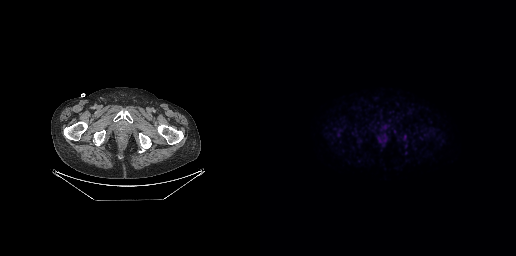
{"modality":"PSMA PET/CT","view":"axial","tracer":"18F","image_size":[516,256],"boxes_on":"pet_panel","coord_format":"x0,y0,x1,y1","psma_avid_lesions":false}